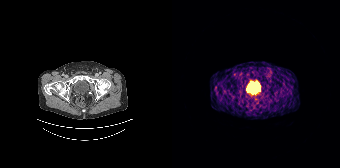
{"modality":"PSMA PET/CT","view":"axial","tracer":"68Ga","image_size":[340,168],"boxes_on":"pet_panel","coord_format":"x0,y0,x1,y1","psma_avid_lesions":false}